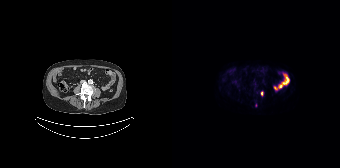
Coordinates are pixels of the whole 340×168 image, on the PET (right) panel. (showing 1 of 2 foci) PSMA-avid tumor lesion bounding box (x0, y0)-(x1, y1): (261, 91)-(263, 95). Left: CT. Right: PSMA PET, same axial level, 18F-PSMA tracer. Slice 66 of 165. PET matrix 168×168, 4.1 mm in-plane voxel size.